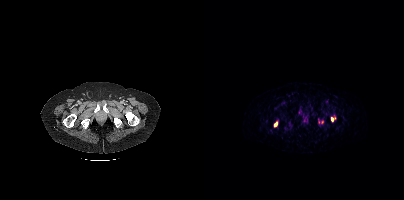
Coordinates are pixels of the whole 404×200 image, on the PET (right) panel. (showing 4 of 6 foci) PSMA-avid tumor lesion bounding boxes (x0, y0)-(x1, y1): (274, 121)-(277, 127) | (331, 117)-(333, 121). Small PSMA-avid foci (2 to 4 PET voxels across) near (center x, center y): (322, 121) | (318, 122).